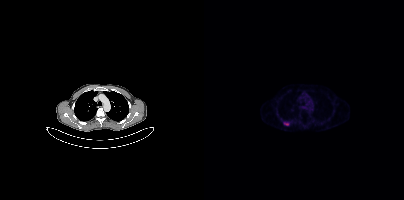
{"modality":"PSMA PET/CT","view":"axial","tracer":"68Ga","image_size":[404,200],"boxes_on":"pet_panel","coord_format":"x0,y0,x1,y1","lesion_bboxes":[[284,122,289,125]]}